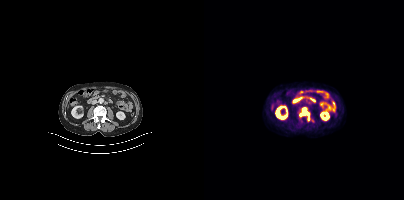
Coordinates are pixels of the whole 404×200 image, on the PET (right) panel. PSMA-avid tumor lesion bounding box (x1, y1, x2, y2): x1=299 y1=107 x2=309 y2=121.
modality: PSMA PET/CT | tracer: 18F-PSMA | view: axial | PET matrix: 200×200